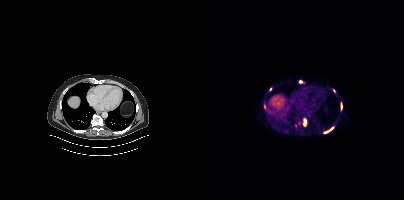
Two-panel axial: CT | PSMA PET, 18F-PSMA tracer. Slice 275 of 444. PET matrix 200×200, 4.1 mm in-plane voxel size.
Coordinates are pixels of the whole 404×200 image, on the PET (right) panel. PSMA-avid tumor lesion bounding boxes (partial; 2 more foci not listed):
| # | x0 | y0 | x1 | y1 |
|---|---|---|---|---|
| 1 | 303 | 118 | 306 | 126 |
| 2 | 341 | 103 | 342 | 109 |
| 3 | 328 | 127 | 333 | 131 |
Small PSMA-avid foci (2 to 4 PET voxels across) near (center x, center y): (300, 81); (270, 89).